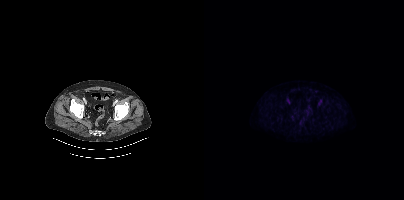
Technique: Paired axial CT (left) and PSMA PET (right), [18F]PSMA-1007 tracer. acquired on Siemens Biograph mCT Flow 20. PET matrix 200×200, 4.1 mm in-plane voxel size.
Findings: No PSMA-avid tumor lesions on this slice.